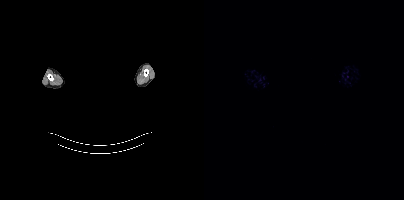
{"modality":"PSMA PET/CT","view":"axial","tracer":"18F-PSMA","image_size":[404,200],"boxes_on":"pet_panel","coord_format":"x0,y0,x1,y1","redaction":"facial region redacted","psma_avid_lesions":false}